Technique: Two-panel axial: CT | PSMA PET, [18F]PSMA-1007 tracer. PET matrix 200×200, 4.1 mm in-plane voxel size.
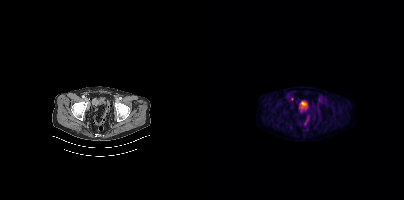
Findings: Coordinates are pixels of the whole 404×200 image, on the PET (right) panel. Small PSMA-avid focus (2 to 4 PET voxels across) near (center x, center y): (292, 99).